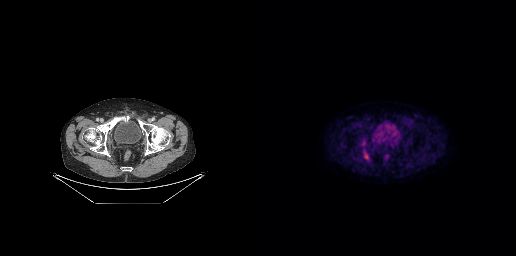
{"modality":"PSMA PET/CT","view":"axial","tracer":"18F","image_size":[516,256],"boxes_on":"pet_panel","coord_format":"x0,y0,x1,y1","lesion_bboxes":[],"small_foci_centers":[[366,156]]}